Two-panel axial: CT | PSMA PET, 18F tracer. Slice position z = -1220 mm.
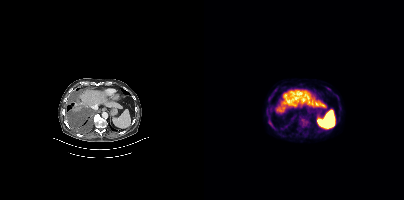
Coordinates are pixels of the whole 404×200 image, on the PET (right) panel. PSMA-avid tumor lesion bounding boxes:
| # | x0 | y0 | x1 | y1 |
|---|---|---|---|---|
| 1 | 300 | 118 | 308 | 127 |
| 2 | 268 | 118 | 271 | 124 |
| 3 | 268 | 96 | 271 | 101 |
| 4 | 326 | 87 | 330 | 90 |
Small PSMA-avid focus (2 to 4 PET voxels across) near (center x, center y): (275, 89).